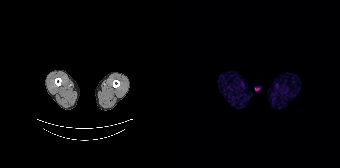
Findings: Negative for PSMA-avid disease on this slice.
Technique: Two-panel axial: CT | PSMA PET, 68Ga tracer. acquired on Siemens Biograph 64-4R TruePoint. slice 17 of 195. PET matrix 168×168, 4.1 mm in-plane voxel size.